Paired axial CT (left) and PSMA PET (right), 18F tracer. PET matrix 256×256, 2.7 mm in-plane voxel size.
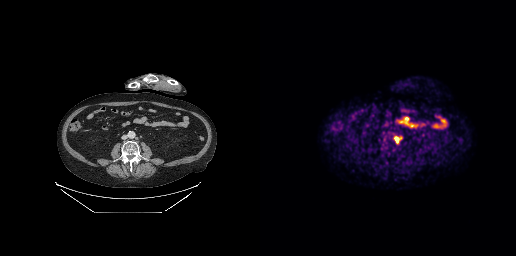
Coordinates are pixels of the whole 516×256 image, on the PET (right) panel. PSMA-avid tumor lesion bounding boxes:
| # | x0 | y0 | x1 | y1 |
|---|---|---|---|---|
| 1 | 394 | 136 | 401 | 143 |